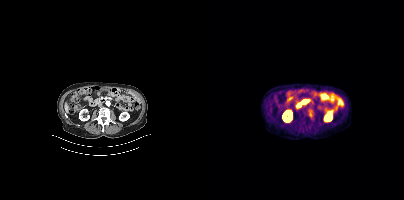
{"modality":"PSMA PET/CT","view":"axial","tracer":"18F","image_size":[404,200],"boxes_on":"pet_panel","coord_format":"x0,y0,x1,y1","psma_avid_lesions":false}